- Left: CT. Right: PSMA PET, same axial level, 18F tracer
- slice 252 of 462
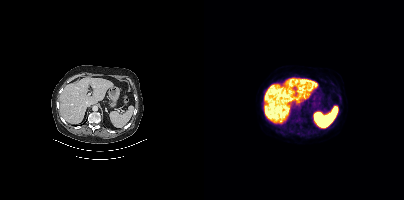
Findings: No PSMA-avid tumor lesions on this slice.